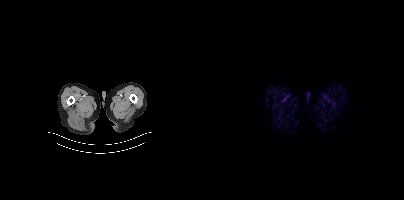
{"modality":"PSMA PET/CT","view":"axial","tracer":"18F","image_size":[404,200],"boxes_on":"pet_panel","coord_format":"x0,y0,x1,y1","psma_avid_lesions":false}